Technique: Paired axial CT (left) and PSMA PET (right), 68Ga-PSMA tracer. slice 64 of 385.
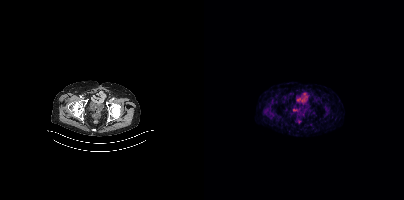
Findings: Negative for PSMA-avid disease on this slice.